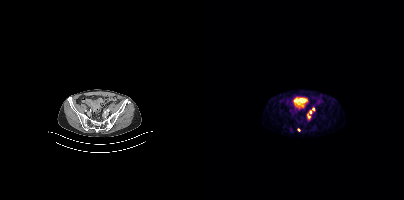
{"modality":"PSMA PET/CT","view":"axial","tracer":"[68Ga]Ga-PSMA-11","image_size":[404,200],"boxes_on":"pet_panel","coord_format":"x0,y0,x1,y1","lesion_bboxes":[[307,108,314,118]],"small_foci_centers":[[298,129]]}